Technique: Paired axial CT (left) and PSMA PET (right), 18F-PSMA tracer. PET matrix 200×200, 4.1 mm in-plane voxel size.
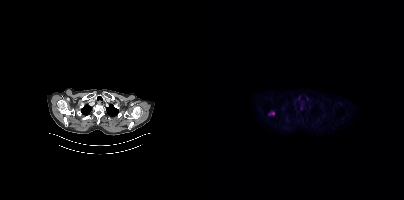
Findings: Coordinates are pixels of the whole 404×200 image, on the PET (right) panel. PSMA-avid tumor lesion bounding box (x1, y1, x2, y2): x1=269 y1=112 x2=274 y2=115.